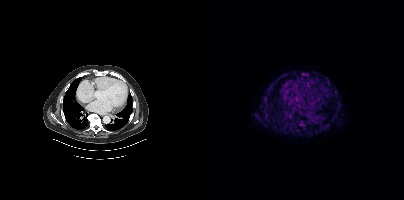
{"image_size":[404,200],"boxes_on":"pet_panel","coord_format":"x0,y0,x1,y1","partial":true,"lesion_bboxes":[[302,73,307,75]],"modality":"PSMA PET/CT","view":"axial","tracer":"18F-PSMA"}